Technique: Paired axial CT (left) and PSMA PET (right), [18F]PSMA-1007 tracer. acquired on Siemens Biograph mCT Flow 20. slice 347 of 407. PET matrix 200×200, 4.1 mm in-plane voxel size.
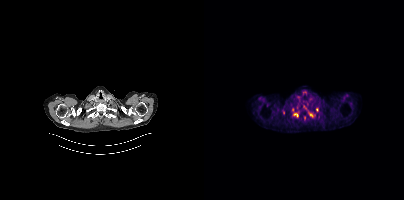
Findings: Coordinates are pixels of the whole 404×200 image, on the PET (right) panel. (showing 3 of 4 foci) PSMA-avid tumor lesion bounding box (x0,y0,x1,y1): [294,113,298,116]. Small PSMA-avid foci (2 to 4 PET voxels across) near (center x, center y): (311, 115), (316, 109).